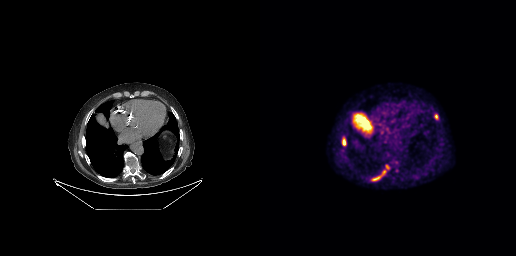
{"modality":"PSMA PET/CT","view":"axial","tracer":"18F","image_size":[516,256],"boxes_on":"pet_panel","coord_format":"x0,y0,x1,y1","lesion_bboxes":[[372,170,385,180],[342,138,346,145],[434,114,438,119]],"small_foci_centers":[[387,166]]}